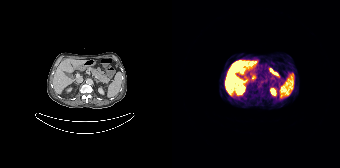
Left: CT. Right: PSMA PET, same axial level, [68Ga]Ga-PSMA-11 tracer. Acquired on Siemens Biograph 64-4R TruePoint. Negative for PSMA-avid disease on this slice.